Technique: Paired axial CT (left) and PSMA PET (right), [18F]PSMA-1007 tracer. PET matrix 200×200, 4.1 mm in-plane voxel size.
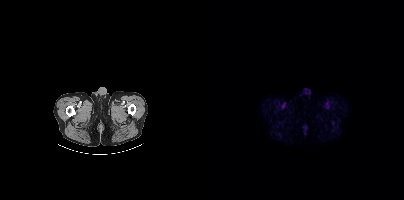
Findings: Negative for PSMA-avid disease on this slice.